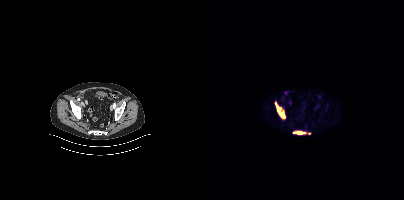
Coordinates are pixels of the whole 404×200 image, on the PET (right) panel. PSMA-avid tumor lesion bounding boxes (x0, y0)-(x1, y1): (275, 102)-(285, 118) / (293, 131)-(305, 134). Small PSMA-avid focus (2 to 4 PET voxels across) near (center x, center y): (309, 133).
modality: PSMA PET/CT | tracer: [18F]PSMA-1007 | view: axial